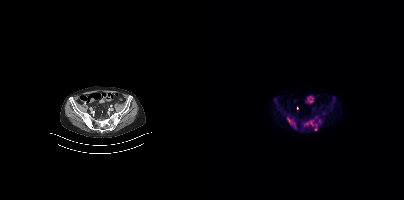
{"image_size":[404,200],"boxes_on":"pet_panel","coord_format":"x0,y0,x1,y1","lesion_bboxes":[[310,119,317,130],[287,118,295,126],[274,98,278,108],[319,119,320,123]],"small_foci_centers":[[306,124]],"modality":"PSMA PET/CT","view":"axial","tracer":"18F-PSMA"}